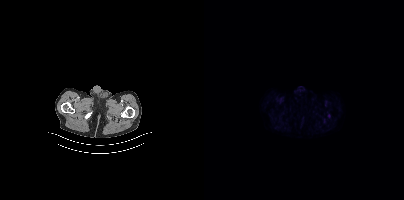
{"modality":"PSMA PET/CT","view":"axial","tracer":"18F-PSMA","image_size":[404,200],"boxes_on":"pet_panel","coord_format":"x0,y0,x1,y1","lesion_bboxes":[],"small_foci_centers":[[328,115]]}